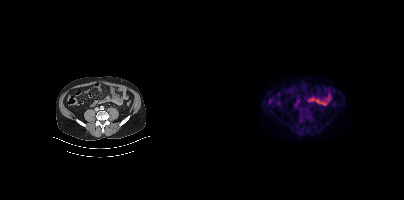
Paired axial CT (left) and PSMA PET (right), [18F]PSMA-1007 tracer. Acquired on Siemens Biograph mCT Flow 20. Slice position z = -636 mm. No PSMA-avid tumor lesions on this slice.